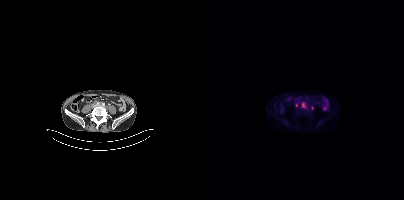
Left: CT. Right: PSMA PET, same axial level, [18F]PSMA-1007 tracer. Slice 121 of 423.
Coordinates are pixels of the whole 404×200 image, on the PET (right) panel. PSMA-avid tumor lesion bounding boxes (partial; 1 more focus not listed):
| # | x0 | y0 | x1 | y1 |
|---|---|---|---|---|
| 1 | 302 | 103 | 305 | 108 |
Small PSMA-avid focus (2 to 4 PET voxels across) near (center x, center y): (296, 105).